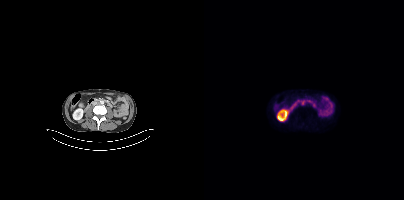
Coordinates are pixels of the whole 404×200 image, on the PET (right) panel. PSMA-avid tumor lesion bounding box (x0,y0,x1,y1): [300,100,305,105].